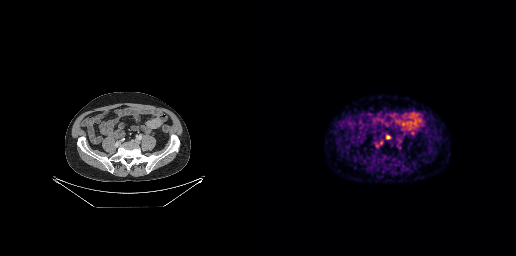
Findings: Coordinates are pixels of the whole 516×256 image, on the PET (right) panel. PSMA-avid tumor lesion bounding box (x0,y0,x1,y1): [386,135,390,138].
Technique: Left: CT. Right: PSMA PET, same axial level, 68Ga tracer. acquired on GE Discovery 690. PET matrix 256×256, 2.7 mm in-plane voxel size.